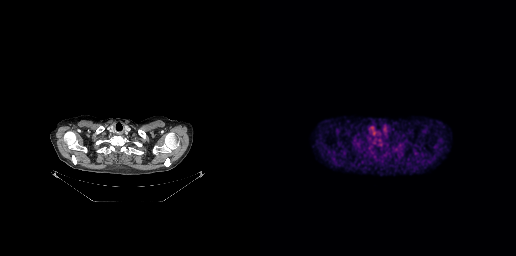
- Paired axial CT (left) and PSMA PET (right), 18F-PSMA tracer
Findings: This slice has no annotated PSMA-avid lesion.